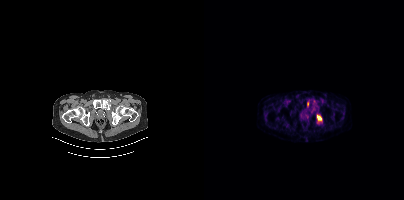
Coordinates are pixels of the whole 404×200 image, on the PET (right) panel. PSMA-avid tumor lesion bounding boxes (x1, y1, x2, y2): x1=317 y1=114 x2=321 y2=121; x1=307 y1=100 x2=309 y2=106.